Technique: Left: CT. Right: PSMA PET, same axial level, 18F tracer. slice 381 of 401.
Note: De-identified by setting a box covering the face to black before release.
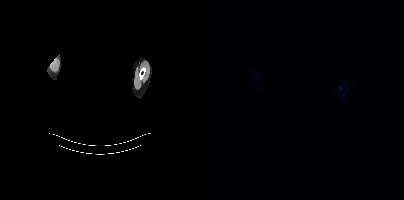
Findings: Negative for PSMA-avid disease on this slice.